- Two-panel axial: CT | PSMA PET, 18F-PSMA tracer
- acquired on Siemens Biograph mCT Flow 20
- slice 17 of 466
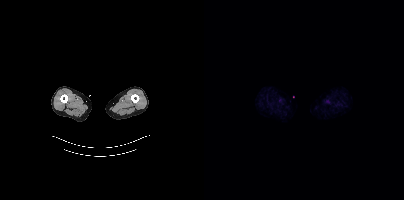
Findings: No PSMA-avid tumor lesions on this slice.